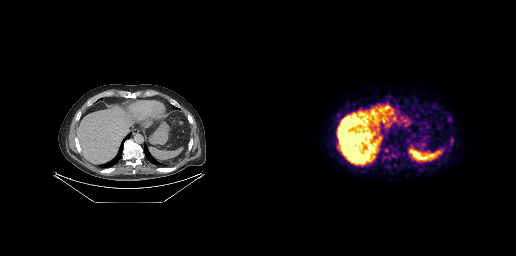
Findings: Coordinates are pixels of the whole 516×256 image, on the PET (right) panel. PSMA-avid tumor lesion bounding box (x0, y0)-(x1, y1): (451, 138)-(453, 143). Small PSMA-avid focus (2 to 4 PET voxels across) near (center x, center y): (449, 119).
- Two-panel axial: CT | PSMA PET, 18F-PSMA tracer
- slice 191 of 299
- PET matrix 256×256, 2.7 mm in-plane voxel size